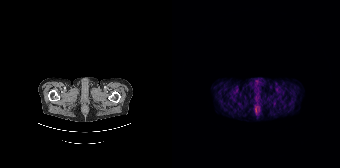
{"modality":"PSMA PET/CT","view":"axial","tracer":"68Ga-PSMA","image_size":[340,168],"boxes_on":"pet_panel","coord_format":"x0,y0,x1,y1","psma_avid_lesions":false}